modality: PSMA PET/CT | tracer: 18F-PSMA | view: axial | PET matrix: 200×200
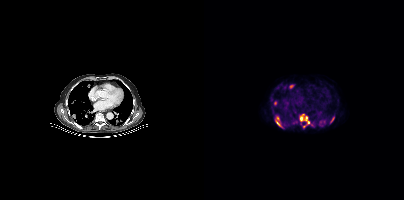
Coordinates are pixels of the whole 404×200 image, on the PET (right) panel. (showing 9 of 12 foci) PSMA-avid tumor lesion bounding boxes (x0, y0)-(x1, y1): (275, 116)-(282, 127) | (303, 117)-(309, 127) | (289, 84)-(294, 88) | (300, 117)-(304, 120) | (274, 101)-(276, 105) | (331, 117)-(333, 122). Small PSMA-avid foci (2 to 4 PET voxels across) near (center x, center y): (320, 122) | (312, 125) | (271, 99).